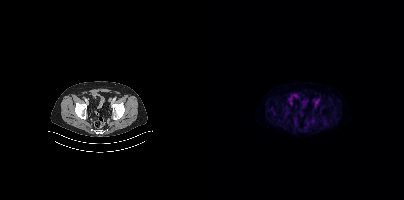
modality: PSMA PET/CT | tracer: 18F | view: axial
Coordinates are pixels of the whole 404×200 image, on the PET (right) panel. PSMA-avid tumor lesion bounding box (x0, y0)-(x1, y1): (288, 97)-(292, 101).